- Two-panel axial: CT | PSMA PET, 18F-PSMA tracer
- slice position z = -542 mm
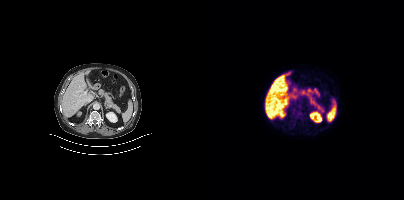
Findings: No PSMA-avid tumor lesions on this slice.